modality: PSMA PET/CT | tracer: [18F]PSMA-1007 | view: axial | PET matrix: 200×200
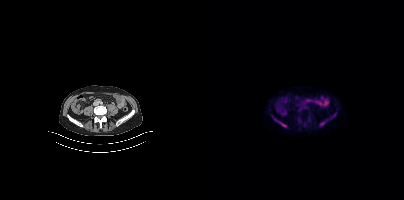
Coordinates are pixels of the whole 404×200 image, on the PET (right) panel. (showing 2 of 3 foci) PSMA-avid tumor lesion bounding boxes (x0, y0)-(x1, y1): (277, 121)-(286, 127); (320, 121)-(326, 126).